Paired axial CT (left) and PSMA PET (right), 68Ga-PSMA tracer. Slice position z = -792 mm. PET matrix 256×256, 2.7 mm in-plane voxel size.
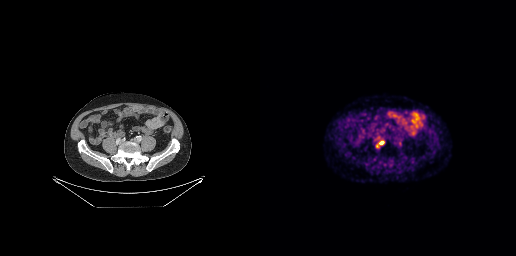
Coordinates are pixels of the whole 516×256 image, on the PET (right) panel. PSMA-avid tumor lesion bounding boxes (partial; 1 more focus not listed):
| # | x0 | y0 | x1 | y1 |
|---|---|---|---|---|
| 1 | 379 | 141 | 384 | 144 |
Small PSMA-avid focus (2 to 4 PET voxels across) near (center x, center y): (376, 146).